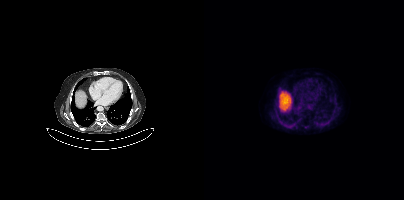
Coordinates are pixels of the whole 404×200 image, on the PET (right) panel. Small PSMA-avid focus (2 to 4 PET voxels across) near (center x, center y): (305, 126).